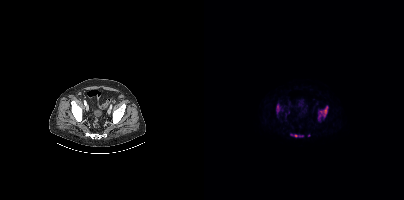
{"image_size":[404,200],"boxes_on":"pet_panel","coord_format":"x0,y0,x1,y1","partial":true,"lesion_bboxes":[[318,106,328,120],[290,134,303,137],[276,103,280,113]],"small_foci_centers":[[309,135]],"modality":"PSMA PET/CT","view":"axial","tracer":"18F"}